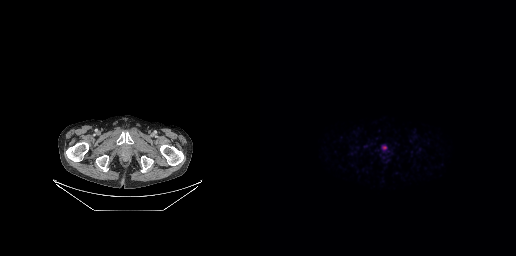
Negative for PSMA-avid disease on this slice.